Technique: Paired axial CT (left) and PSMA PET (right), 18F tracer. acquired on GE Discovery 690. PET matrix 256×256, 2.7 mm in-plane voxel size.
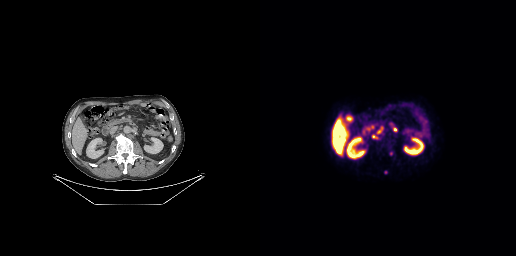
Findings: Coordinates are pixels of the whole 516×256 image, on the PET (right) panel. (showing 3 of 4 foci) PSMA-avid tumor lesion bounding boxes (x0, y0)-(x1, y1): (377, 127)-(382, 133); (372, 134)-(378, 139); (393, 127)-(397, 131).